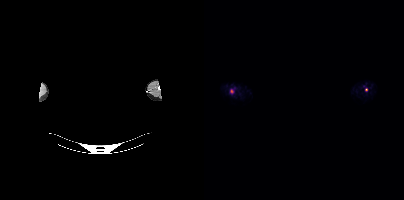
{"modality":"PSMA PET/CT","view":"axial","tracer":"[18F]PSMA-1007","image_size":[404,200],"boxes_on":"pet_panel","coord_format":"x0,y0,x1,y1","lesion_bboxes":[[230,89,233,93]],"small_foci_centers":[[366,89]],"redaction":"head region blacked out before release"}